Two-panel axial: CT | PSMA PET, 18F tracer. Slice 145 of 263.
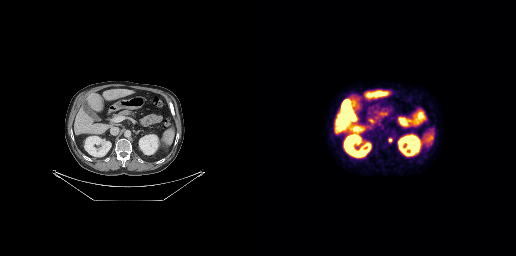
Coordinates are pixels of the whole 516×256 image, on the PET (right) panel. PSMA-avid tumor lesion bounding boxes:
| # | x0 | y0 | x1 | y1 |
|---|---|---|---|---|
| 1 | 388 | 138 | 392 | 142 |